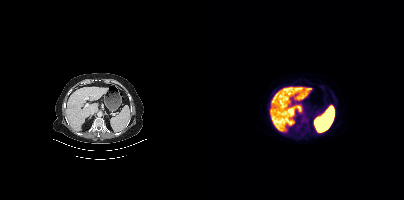
Paired axial CT (left) and PSMA PET (right), 18F-PSMA tracer. Slice position z = -1182 mm. Negative for PSMA-avid disease on this slice.